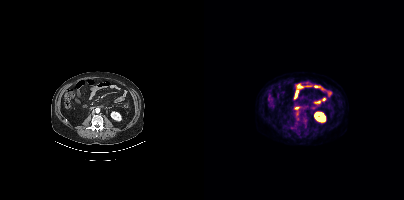
{"modality":"PSMA PET/CT","view":"axial","tracer":"18F","image_size":[404,200],"boxes_on":"pet_panel","coord_format":"x0,y0,x1,y1","partial":true,"lesion_bboxes":[]}